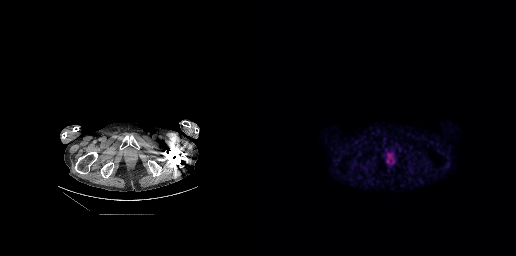
{"modality":"PSMA PET/CT","view":"axial","tracer":"18F","image_size":[516,256],"boxes_on":"pet_panel","coord_format":"x0,y0,x1,y1","lesion_bboxes":[],"small_foci_centers":[[389,155]]}